- Left: CT. Right: PSMA PET, same axial level, 18F tracer
- slice position z = -662 mm
- PET matrix 200×200, 4.1 mm in-plane voxel size
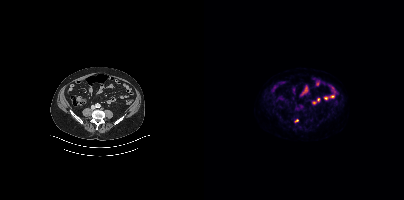
Findings: Coordinates are pixels of the whole 404×200 image, on the PET (right) panel. Small PSMA-avid focus (2 to 4 PET voxels across) near (center x, center y): (297, 120).